Two-panel axial: CT | PSMA PET, 18F-PSMA tracer. Slice 193 of 387.
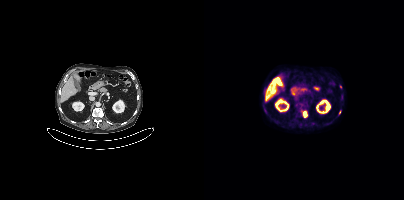
Coordinates are pixels of the whole 404×200 image, on the PET (right) panel. PSMA-avid tumor lesion bounding box (x0,y0,x1,y1): [303,112,307,117]. Small PSMA-avid foci (2 to 4 PET voxels across) near (center x, center y): (339, 112), (340, 86), (312, 123).